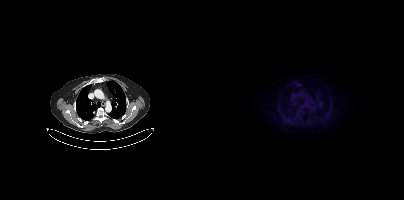
- Left: CT. Right: PSMA PET, same axial level, 18F tracer
- acquired on Siemens Biograph mCT Flow 20
Findings: Negative for PSMA-avid disease on this slice.